Left: CT. Right: PSMA PET, same axial level, 68Ga-PSMA tracer. PET matrix 168×168, 4.1 mm in-plane voxel size. Head region blanked for anonymization (face removed).
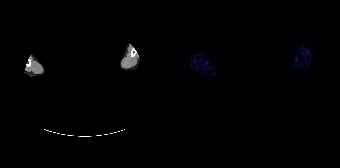
No PSMA-avid tumor lesions on this slice.